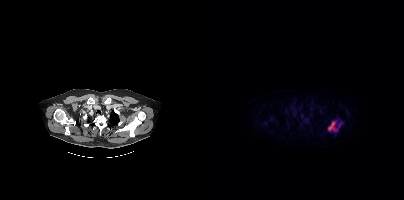
Technique: Paired axial CT (left) and PSMA PET (right), 18F tracer. acquired on Siemens Biograph mCT Flow 20. slice 337 of 417. PET matrix 200×200, 4.1 mm in-plane voxel size.
Findings: Coordinates are pixels of the whole 404×200 image, on the PET (right) panel. PSMA-avid tumor lesion bounding box (x0, y0)-(x1, y1): (328, 121)-(342, 131).